Paired axial CT (left) and PSMA PET (right), 68Ga tracer. Acquired on GE Discovery 690. PET matrix 256×256, 2.7 mm in-plane voxel size. The face region was removed for patient privacy by blanking a rectangle over the head.
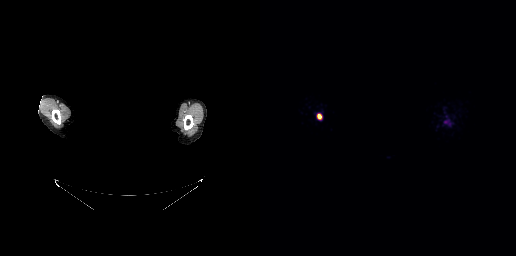
Coordinates are pixels of the whole 516×256 image, on the PET (right) panel. PSMA-avid tumor lesion bounding boxes:
| # | x0 | y0 | x1 | y1 |
|---|---|---|---|---|
| 1 | 317 | 114 | 321 | 119 |